modality: PSMA PET/CT | tracer: 68Ga | view: axial
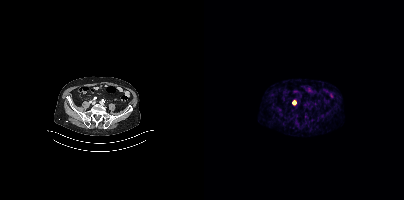
Coordinates are pixels of the whole 404×200 image, on the PET (right) panel. Small PSMA-avid focus (2 to 4 PET voxels across) near (center x, center y): (294, 102).